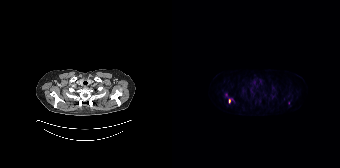
{"modality":"PSMA PET/CT","view":"axial","tracer":"18F-PSMA","image_size":[340,168],"boxes_on":"pet_panel","coord_format":"x0,y0,x1,y1","partial":true,"lesion_bboxes":[[228,99,234,103],[225,93,227,97]]}